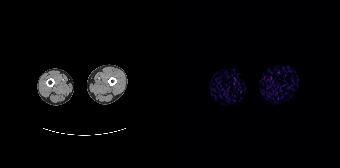
{"modality":"PSMA PET/CT","view":"axial","tracer":"[68Ga]Ga-PSMA-11","image_size":[340,168],"boxes_on":"pet_panel","coord_format":"x0,y0,x1,y1","psma_avid_lesions":false}